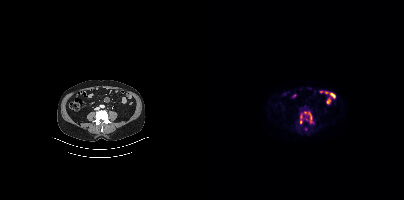
{"modality":"PSMA PET/CT","view":"axial","tracer":"[18F]PSMA-1007","image_size":[404,200],"boxes_on":"pet_panel","coord_format":"x0,y0,x1,y1","partial":true,"lesion_bboxes":[],"small_foci_centers":[[300,122],[309,113]]}